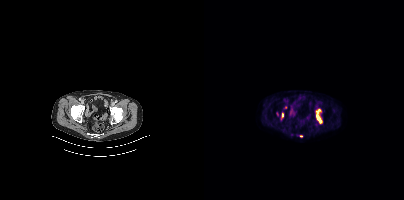
- Two-panel axial: CT | PSMA PET, 18F-PSMA tracer
- PET matrix 200×200, 4.1 mm in-plane voxel size
Findings: Coordinates are pixels of the whole 404×200 image, on the PET (right) panel. PSMA-avid tumor lesion bounding boxes (x0,y0,x1,y1): [316,109,322,123]; [282,113,283,117]. Small PSMA-avid focus (2 to 4 PET voxels across) near (center x, center y): (301, 136).